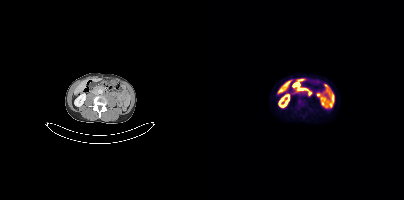
Technique: Paired axial CT (left) and PSMA PET (right), [18F]PSMA-1007 tracer. PET matrix 200×200, 4.1 mm in-plane voxel size.
Findings: Coordinates are pixels of the whole 404×200 image, on the PET (right) panel. PSMA-avid tumor lesion bounding box (x0,y0,x1,y1): [298,99,302,104].